Technique: Two-panel axial: CT | PSMA PET, [18F]PSMA-1007 tracer. slice 119 of 344. PET matrix 200×200, 4.1 mm in-plane voxel size.
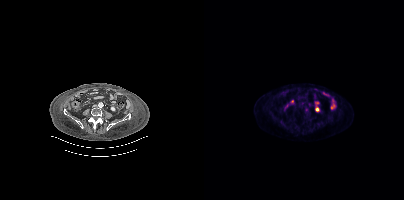
Findings: Coordinates are pixels of the whole 404×200 image, on the PET (right) panel. Small PSMA-avid focus (2 to 4 PET voxels across) near (center x, center y): (306, 109).